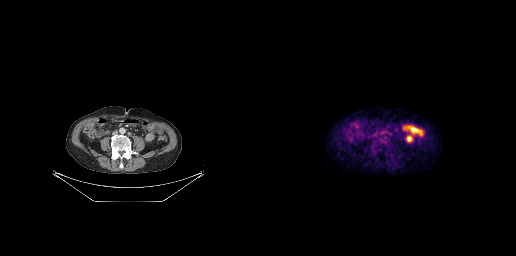
Technique: Paired axial CT (left) and PSMA PET (right), 18F-PSMA tracer.
Findings: Negative for PSMA-avid disease on this slice.